Left: CT. Right: PSMA PET, same axial level, [18F]PSMA-1007 tracer. Acquired on Siemens Biograph mCT Flow 20.
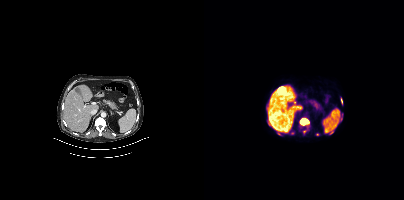
Coordinates are pixels of the whole 404×200 image, on the PET (right) panel. PSMA-avid tumor lesion bounding boxes (partial; 1 more focus not listed):
| # | x0 | y0 | x1 | y1 |
|---|---|---|---|---|
| 1 | 300 | 118 | 308 | 124 |